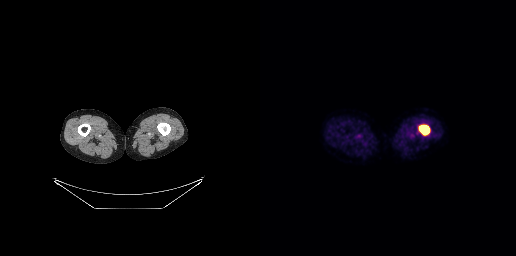
Technique: Left: CT. Right: PSMA PET, same axial level, [18F]PSMA-1007 tracer. slice 52 of 371. PET matrix 256×256, 2.7 mm in-plane voxel size.
Findings: Coordinates are pixels of the whole 516×256 image, on the PET (right) panel. PSMA-avid tumor lesion bounding box (x1, y1, x2, y2): x1=419 y1=125 x2=429 y2=135.